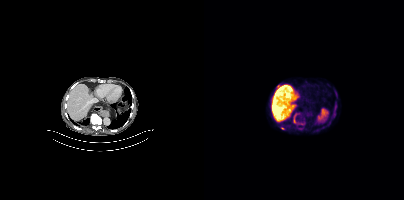
Coordinates are pixels of the whole 404×200 image, on the PET (right) panel. PSMA-avid tumor lesion bounding boxes (partial; 1 more focus not listed):
| # | x0 | y0 | x1 | y1 |
|---|---|---|---|---|
| 1 | 293 | 114 | 296 | 123 |
Small PSMA-avid foci (2 to 4 PET voxels across) near (center x, center y): (335, 108); (282, 128); (278, 86); (333, 116).
Left: CT. Right: PSMA PET, same axial level, [18F]PSMA-1007 tracer. Slice position z = 290 mm.